modality: PSMA PET/CT | tracer: 18F | view: axial | PET matrix: 200×200
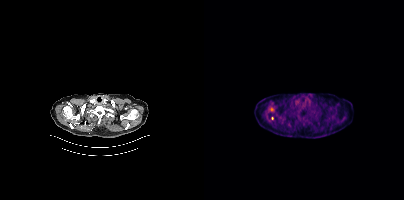
Coordinates are pixels of the whole 404×200 image, on the PET (right) panel. Small PSMA-avid focus (2 to 4 PET voxels across) near (center x, center y): (272, 118).